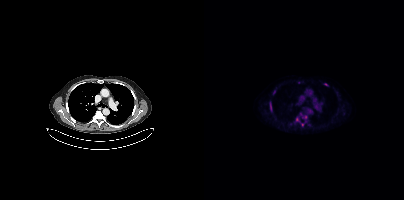
Coordinates are pixels of the whole 404×200 image, on the PET (right) panel. PSMA-avid tumor lesion bounding box (x0, y0)-(x1, y1): (270, 103)-(271, 110). Small PSMA-avid foci (2 to 4 PET voxels across) near (center x, center y): (325, 84) | (274, 92) | (296, 119) | (305, 116) | (302, 124).
modality: PSMA PET/CT | tracer: [18F]PSMA-1007 | view: axial | PET matrix: 200×200